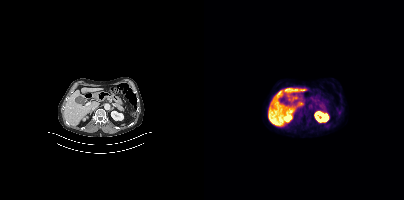
{"modality":"PSMA PET/CT","view":"axial","tracer":"18F-PSMA","image_size":[404,200],"boxes_on":"pet_panel","coord_format":"x0,y0,x1,y1","psma_avid_lesions":false}